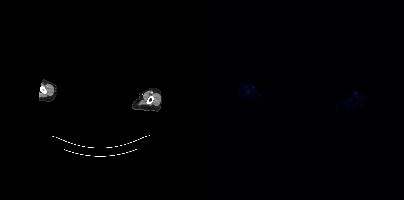
Head region blanked for anonymization (face removed). Left: CT. Right: PSMA PET, same axial level, 18F-PSMA tracer. Slice position z = -891 mm. No tumor lesions annotated on this slice.